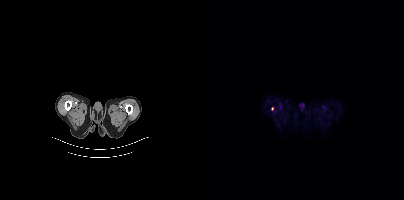
Coordinates are pixels of the whole 404×200 image, on the PET (right) panel. Small PSMA-avid focus (2 to 4 PET voxels across) near (center x, center y): (272, 108). Left: CT. Right: PSMA PET, same axial level, 18F-PSMA tracer. Slice 26 of 411. PET matrix 200×200, 4.1 mm in-plane voxel size.